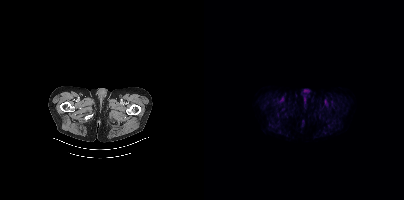
{"modality":"PSMA PET/CT","view":"axial","tracer":"[18F]PSMA-1007","image_size":[404,200],"boxes_on":"pet_panel","coord_format":"x0,y0,x1,y1","psma_avid_lesions":false}